modality: PSMA PET/CT | tracer: 18F | view: axial
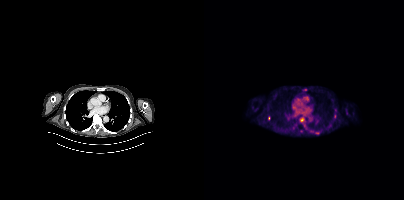
Coordinates are pixels of the whole 404×200 image, on the PET (right) panel. Small PSMA-avid focus (2 to 4 PET voxels across) near (center x, center y): (268, 118).